Left: CT. Right: PSMA PET, same axial level, 18F-PSMA tracer. Slice 117 of 407.
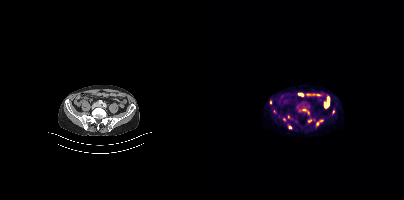
Coordinates are pixels of the whole 404×200 image, on the PET (right) panel. (showing 7 of 11 foci) Small PSMA-avid foci (2 to 4 PET voxels across) near (center x, center y): (333, 111), (290, 127), (304, 109), (317, 123), (288, 116), (309, 120), (321, 120).